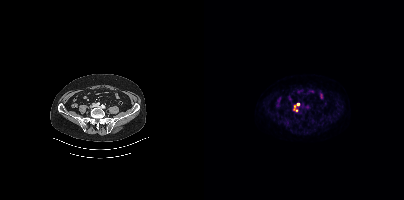
- Left: CT. Right: PSMA PET, same axial level, 18F-PSMA tracer
- acquired on Siemens Biograph mCT Flow 20
- slice 131 of 452
- PET matrix 200×200, 4.1 mm in-plane voxel size
Findings: Coordinates are pixels of the whole 404×200 image, on the PET (right) panel. (showing 1 of 3 foci) Small PSMA-avid focus (2 to 4 PET voxels across) near (center x, center y): (298, 104).